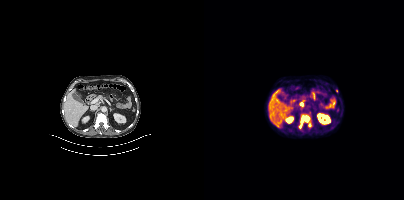
Technique: Paired axial CT (left) and PSMA PET (right), [18F]PSMA-1007 tracer.
Findings: Coordinates are pixels of the whole 404×200 image, on the PET (right) panel. (showing 2 of 3 foci) PSMA-avid tumor lesion bounding box (x0,y0,x1,y1): [298,113,312,129]. Small PSMA-avid focus (2 to 4 PET voxels across) near (center x, center y): (336, 90).